- Two-panel axial: CT | PSMA PET, 18F-PSMA tracer
- acquired on Siemens Biograph mCT Flow 20
- slice position z = -1627 mm
- PET matrix 200×200, 4.1 mm in-plane voxel size
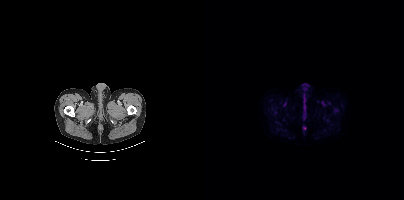
Findings: No PSMA-avid tumor lesions on this slice.